modality: PSMA PET/CT | tracer: [18F]PSMA-1007 | view: axial | PET matrix: 200×200
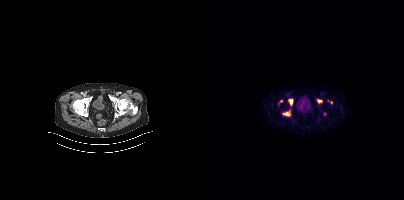
Coordinates are pixels of the whole 404×200 image, on the PET (right) panel. (showing 5 of 6 foci) PSMA-avid tumor lesion bounding boxes (x1, y1, x2, y2): x1=288 y1=99 x2=293 y2=105; x1=283 y1=112 x2=289 y2=115; x1=317 y1=99 x2=322 y2=102. Small PSMA-avid foci (2 to 4 PET voxels across) near (center x, center y): (331, 102); (327, 100).